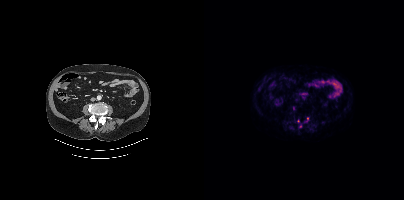
Coordinates are pixels of the whole 404×200 image, on the PET (right) panel. (showing 1 of 3 foci) Small PSMA-avid focus (2 to 4 PET voxels across) near (center x, center y): (307, 118). Two-panel axial: CT | PSMA PET, 18F-PSMA tracer.